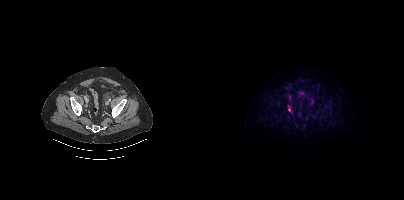
{"modality":"PSMA PET/CT","view":"axial","tracer":"18F-PSMA","image_size":[404,200],"boxes_on":"pet_panel","coord_format":"x0,y0,x1,y1","lesion_bboxes":[[288,105,292,112]]}